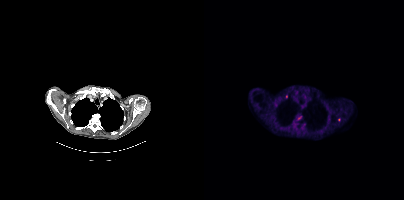
modality: PSMA PET/CT | tracer: 18F-PSMA | view: axial | PET matrix: 200×200
Coordinates are pixels of the whole 404×200 image, on the PET (right) panel. Small PSMA-avid foci (2 to 4 PET voxels across) near (center x, center y): (299, 118) / (339, 119).